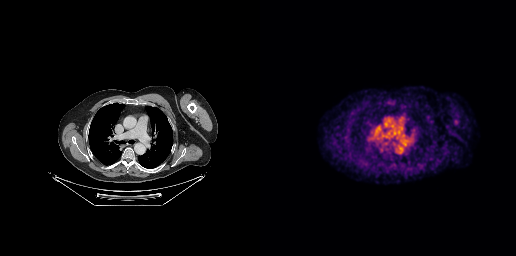
This slice has no annotated PSMA-avid lesion. Two-panel axial: CT | PSMA PET, 18F tracer. Acquired on GE Discovery 690. PET matrix 256×256, 2.7 mm in-plane voxel size.